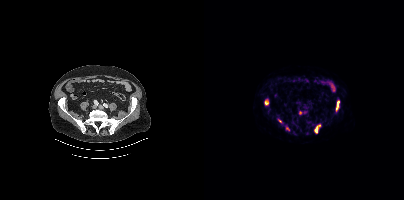
{"modality":"PSMA PET/CT","view":"axial","tracer":"18F","image_size":[404,200],"boxes_on":"pet_panel","coord_format":"x0,y0,x1,y1","lesion_bboxes":[[314,124,320,133],[336,100,339,111],[265,100,268,104]],"small_foci_centers":[[280,121],[287,129]]}